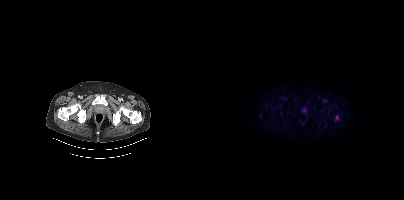
Paired axial CT (left) and PSMA PET (right), 18F-PSMA tracer. Slice 79 of 450. PET matrix 200×200, 4.1 mm in-plane voxel size. Coordinates are pixels of the whole 404×200 image, on the PET (right) panel. Small PSMA-avid focus (2 to 4 PET voxels across) near (center x, center y): (337, 117).